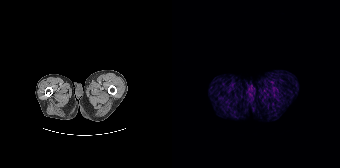
Findings: Negative for PSMA-avid disease on this slice.
Technique: Paired axial CT (left) and PSMA PET (right), 68Ga tracer. PET matrix 168×168, 4.1 mm in-plane voxel size.